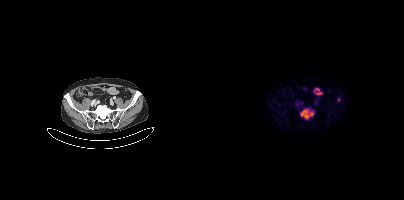
{"modality":"PSMA PET/CT","view":"axial","tracer":"[18F]PSMA-1007","image_size":[404,200],"boxes_on":"pet_panel","coord_format":"x0,y0,x1,y1","lesion_bboxes":[[300,109,313,119]],"small_foci_centers":[[338,99]]}